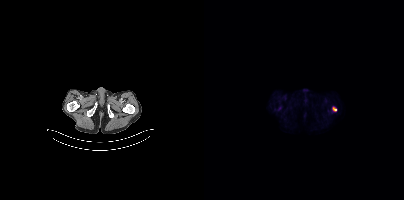
{"image_size":[404,200],"boxes_on":"pet_panel","coord_format":"x0,y0,x1,y1","lesion_bboxes":[],"small_foci_centers":[[334,108]],"modality":"PSMA PET/CT","view":"axial","tracer":"[18F]PSMA-1007"}